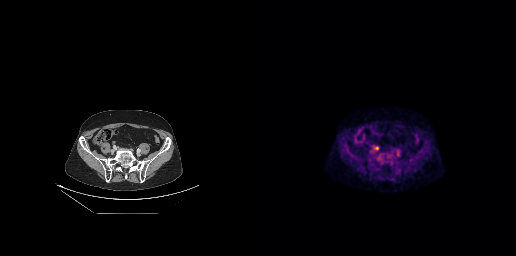
Coordinates are pixels of the whole 516×256 image, on the PET (right) panel. Small PSMA-avid focus (2 to 4 PET voxels across) near (center x, center y): (376, 147).